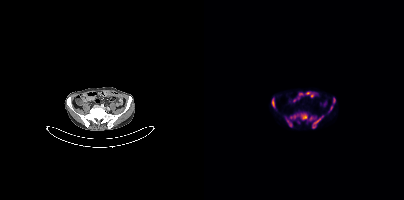
- Paired axial CT (left) and PSMA PET (right), [18F]PSMA-1007 tracer
- slice 107 of 354
Findings: Coordinates are pixels of the whole 404×200 image, on the PET (right) panel. PSMA-avid tumor lesion bounding boxes (x1, y1, x2, y2): x1=285 y1=113 x2=307 y2=127 / x1=312 y1=116 x2=323 y2=128 / x1=272 y1=98 x2=275 y2=107 / x1=333 y1=98 x2=335 y2=103 / x1=329 y1=105 x2=332 y2=111. Small PSMA-avid focus (2 to 4 PET voxels across) near (center x, center y): (311, 118).